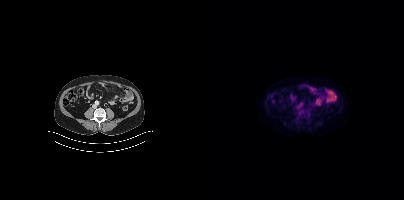
No tumor lesions annotated on this slice. Left: CT. Right: PSMA PET, same axial level, [18F]PSMA-1007 tracer. Slice 152 of 409. PET matrix 200×200, 4.1 mm in-plane voxel size.